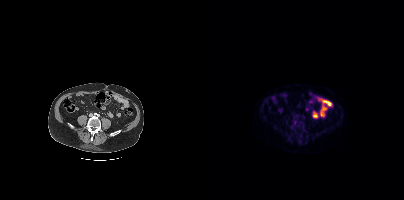
{"modality":"PSMA PET/CT","view":"axial","tracer":"18F","image_size":[404,200],"boxes_on":"pet_panel","coord_format":"x0,y0,x1,y1","partial":true,"lesion_bboxes":[]}